Technique: Left: CT. Right: PSMA PET, same axial level, 18F tracer. acquired on Siemens Biograph mCT Flow 20. slice position z = 194 mm.
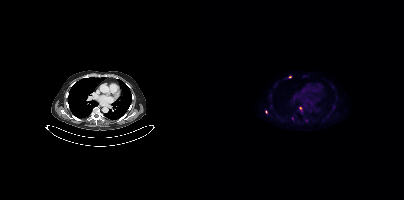
Findings: Coordinates are pixels of the whole 404×200 image, on the PET (right) panel. Small PSMA-avid foci (2 to 4 PET voxels across) near (center x, center y): (300, 108) | (290, 77) | (292, 118) | (266, 112).